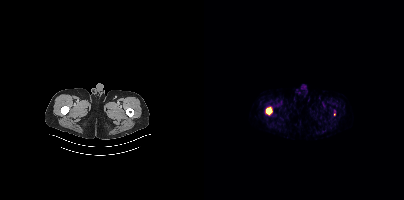
Technique: Paired axial CT (left) and PSMA PET (right), [18F]PSMA-1007 tracer. PET matrix 200×200, 4.1 mm in-plane voxel size.
Findings: Coordinates are pixels of the whole 404×200 image, on the PET (right) panel. (showing 1 of 2 foci) PSMA-avid tumor lesion bounding box (x0, y0)-(x1, y1): (266, 107)-(271, 114).